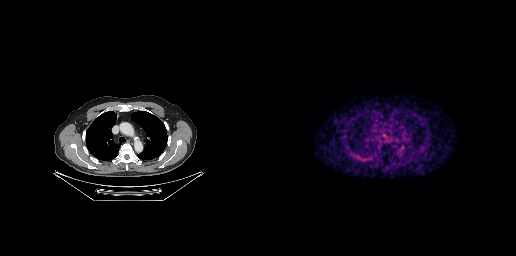
{"image_size":[516,256],"boxes_on":"pet_panel","coord_format":"x0,y0,x1,y1","psma_avid_lesions":false,"modality":"PSMA PET/CT","view":"axial","tracer":"68Ga-PSMA"}